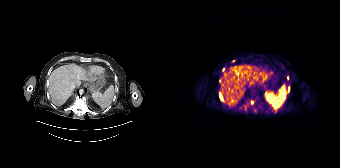
Coordinates are pixels of the whole 340×168 image, on the PET (right) panel. (showing 6 of 7 foci) PSMA-avid tumor lesion bounding boxes (x0,y0,x1,y1): [219,92,221,99], [288,86,289,90]. Small PSMA-avid foci (2 to 4 PET voxels across) near (center x, center y): (252, 102), (233, 60), (223, 69), (219, 80).